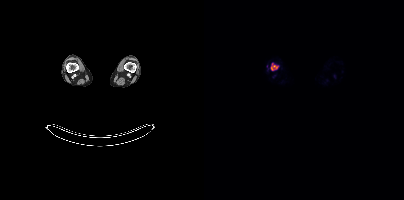
Coordinates are pixels of the whole 404×200 image, on the PET (right) panel. PSMA-avid tumor lesion bounding box (x1, y1, x2, y2): x1=271 y1=63 x2=278 y2=70.